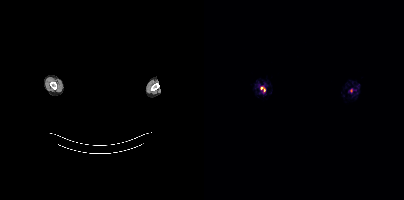
This slice has no annotated PSMA-avid lesion. Left: CT. Right: PSMA PET, same axial level, [18F]PSMA-1007 tracer. An anonymization step blacked out a rectangle over the head in this scan.